- Two-panel axial: CT | PSMA PET, [18F]PSMA-1007 tracer
- acquired on GE Discovery 690
- PET matrix 256×256, 2.7 mm in-plane voxel size
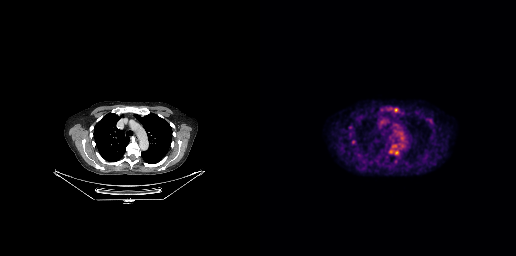
Findings: Coordinates are pixels of the whole 516×256 image, on the PET (right) panel. (showing 1 of 3 foci) Small PSMA-avid focus (2 to 4 PET voxels across) near (center x, center y): (396, 109).